modality: PSMA PET/CT | tracer: [18F]PSMA-1007 | view: axial | PET matrix: 200×200
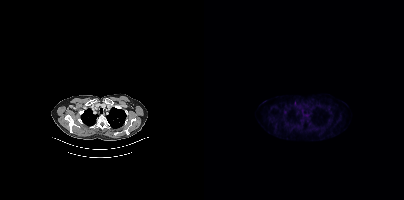
Coordinates are pixels of the whole 404×200 image, on the PET (right) panel. Small PSMA-avid focus (2 to 4 PET voxels across) near (center x, center y): (307, 120).